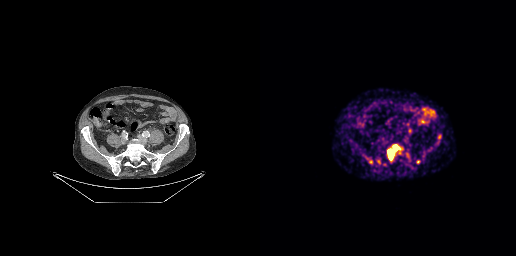
Coordinates are pixels of the whole 516×256 image, on the PET (right) panel. PSMA-avid tumor lesion bounding boxes (x0,y0,x1,y1): [388,145,400,159]; [438,134,441,139]; [416,160,420,163]. Small PSMA-avid focus (2 to 4 PET voxels across) near (center x, center y): (370, 162).
modality: PSMA PET/CT | tracer: [68Ga]Ga-PSMA-11 | view: axial